Two-panel axial: CT | PSMA PET, 18F-PSMA tracer. Acquired on Siemens Biograph mCT Flow 20. PET matrix 200×200, 4.1 mm in-plane voxel size.
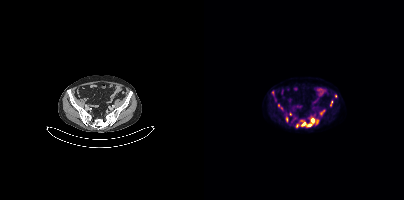
Coordinates are pixels of the whole 404×200 image, on the PET (right) panel. PSMA-avid tumor lesion bounding boxes (partial; 1 more focus not listed):
| # | x0 | y0 | x1 | y1 |
|---|---|---|---|---|
| 1 | 301 | 117 | 318 | 127 |
| 2 | 330 | 100 | 332 | 106 |
Small PSMA-avid foci (2 to 4 PET voxels across) near (center x, center y): (297, 125); (335, 96); (278, 105); (286, 119); (321, 113); (272, 92); (290, 113).